Left: CT. Right: PSMA PET, same axial level, [18F]PSMA-1007 tracer. Acquired on Siemens Biograph 64-4R TruePoint. Slice position z = -956 mm. PET matrix 168×168, 4.1 mm in-plane voxel size.
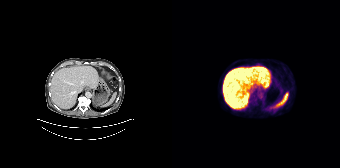
No tumor lesions annotated on this slice.